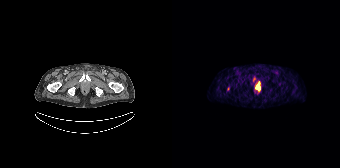
modality: PSMA PET/CT | tracer: 68Ga-PSMA | view: axial
Coordinates are pixels of the whole 340×168 image, on the PET (right) panel. PSMA-avid tumor lesion bounding boxes (x0,y0,x1,y1): [255,81,260,91], [253,76,255,81]. Small PSMA-avid focus (2 to 4 PET voxels across) near (center x, center y): (228, 88).